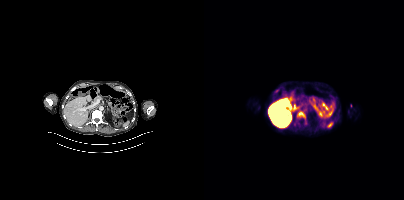
Technique: Paired axial CT (left) and PSMA PET (right), 18F-PSMA tracer. slice 195 of 421.
Findings: Coordinates are pixels of the whole 404×200 image, on the PET (right) panel. PSMA-avid tumor lesion bounding box (x0,y0,x1,y1): [297,111,305,118].